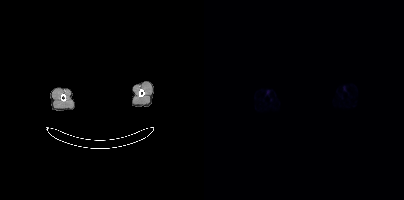
A rectangle over the head was blacked out to remove identifiable facial features. Two-panel axial: CT | PSMA PET, 68Ga tracer. Acquired on Siemens Biograph mCT Flow 20. Slice 374 of 409. No PSMA-avid tumor lesions on this slice.